Two-panel axial: CT | PSMA PET, 68Ga-PSMA tracer. Slice 226 of 263. PET matrix 256×256, 2.7 mm in-plane voxel size.
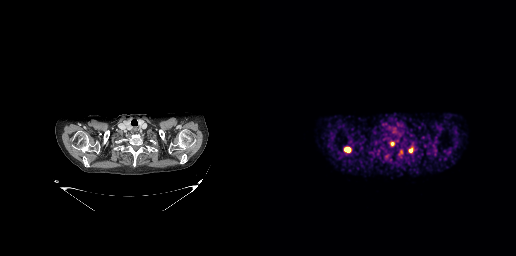
Coordinates are pixels of the whole 516×256 image, on the PET (right) panel. (showing 4 of 5 foci) PSMA-avid tumor lesion bounding boxes (x0, y0)-(x1, y1): (408, 147)-(413, 152) / (390, 142)-(394, 145). Small PSMA-avid foci (2 to 4 PET voxels across) near (center x, center y): (347, 149) / (400, 133).